Technique: Paired axial CT (left) and PSMA PET (right), [18F]PSMA-1007 tracer. acquired on Siemens Biograph mCT Flow 20. slice position z = -1353 mm. PET matrix 200×200, 4.1 mm in-plane voxel size.
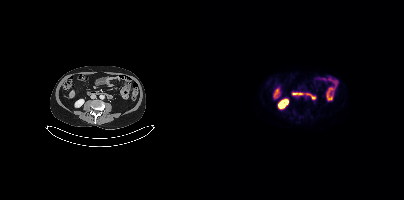
Findings: Negative for PSMA-avid disease on this slice.